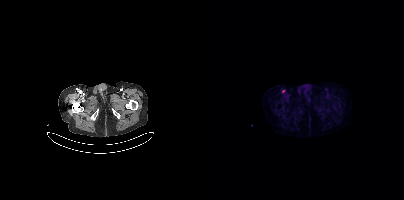
Coordinates are pixels of the whole 404×200 image, on the PET (right) panel. Small PSMA-avid focus (2 to 4 PET voxels across) near (center x, center y): (283, 91). Two-panel axial: CT | PSMA PET, 18F-PSMA tracer. Acquired on Siemens Biograph mCT Flow 20. PET matrix 200×200, 4.1 mm in-plane voxel size.